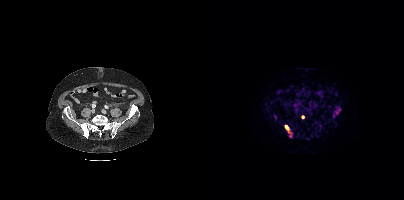
modality: PSMA PET/CT | tracer: 68Ga | view: axial | PET matrix: 200×200
Coordinates are pixels of the whole 404×200 image, on the PET (right) panel. (showing 4 of 5 foci) PSMA-avid tumor lesion bounding boxes (x0,y0,x1,y1): [285,125,291,133]; [335,109,340,114]. Small PSMA-avid foci (2 to 4 PET voxels across) near (center x, center y): (302, 116); (333, 115).